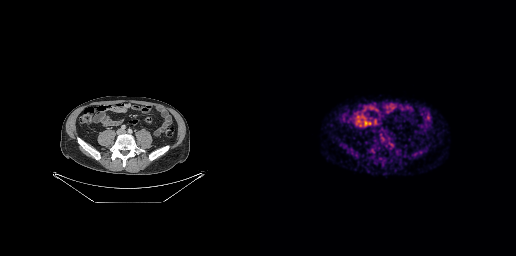
Findings: This slice has no annotated PSMA-avid lesion.
Technique: Left: CT. Right: PSMA PET, same axial level, 18F tracer. acquired on GE Discovery 690.